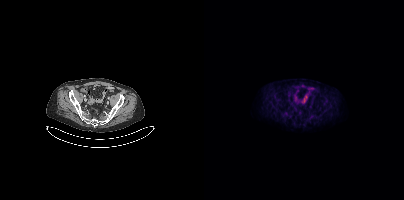
Negative for PSMA-avid disease on this slice.